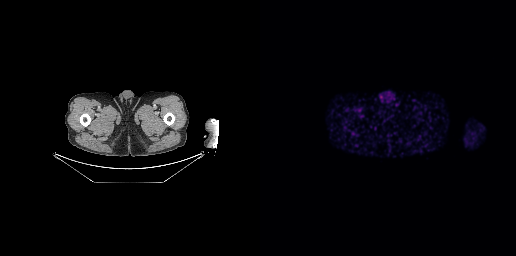
- Paired axial CT (left) and PSMA PET (right), 68Ga-PSMA tracer
Findings: No tumor lesions annotated on this slice.